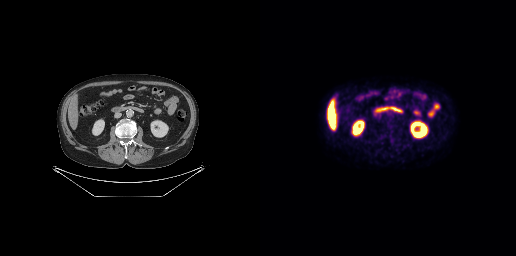
Negative for PSMA-avid disease on this slice. Left: CT. Right: PSMA PET, same axial level, 18F tracer. Acquired on GE Discovery 690. PET matrix 256×256, 2.7 mm in-plane voxel size.